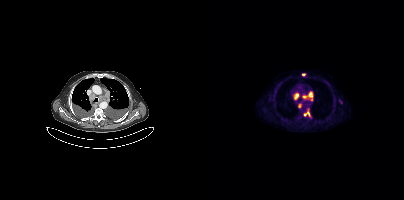
Technique: Two-panel axial: CT | PSMA PET, 18F-PSMA tracer. acquired on Siemens Biograph mCT Flow 20.
Findings: Coordinates are pixels of the whole 404×200 image, on the PET (right) panel. PSMA-avid tumor lesion bounding boxes (x1, y1, x2, y2): x1=302 y1=91 x2=313 y2=100; x1=294 y1=93 x2=298 y2=99; x1=304 y1=109 x2=310 y2=116; x1=340 y1=100 x2=342 y2=104. Small PSMA-avid foci (2 to 4 PET voxels across) near (center x, center y): (299, 105); (303, 74).